Left: CT. Right: PSMA PET, same axial level, 18F-PSMA tracer. Acquired on Siemens Biograph mCT Flow 20. PET matrix 200×200, 4.1 mm in-plane voxel size.
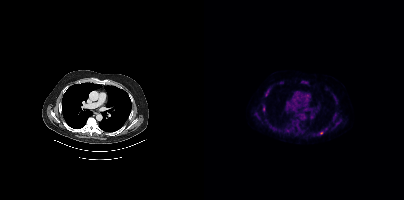
Coordinates are pixels of the whole 404×200 image, on the PET (right) panel. PSMA-avid tumor lesion bounding boxes (partial; 2 more foci not listed):
| # | x0 | y0 | x1 | y1 |
|---|---|---|---|---|
| 1 | 265 | 119 | 267 | 123 |
Small PSMA-avid focus (2 to 4 PET voxels across) near (center x, center y): (321, 132).